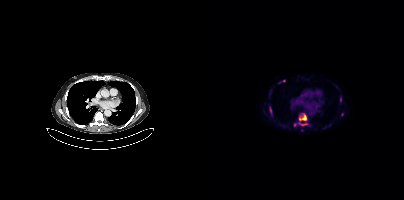
modality: PSMA PET/CT | tracer: 18F-PSMA | view: axial | PET matrix: 200×200
Coordinates are pixels of the whole 404×200 image, on the PET (right) panel. (showing 9 of 10 foci) PSMA-avid tumor lesion bounding boxes (x0,y0,x1,y1): [299,114,306,120] [269,107,272,116] [298,122,307,125]. Small PSMA-avid foci (2 to 4 PET voxels across) near (center x, center y): (340, 99) (342, 114) (284, 80) (329, 125) (325, 127) (294, 124).